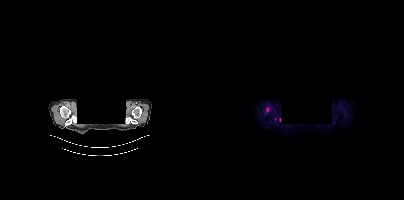
modality: PSMA PET/CT | tracer: [18F]PSMA-1007 | view: axial | PET matrix: 200×200 | redaction: privacy mask over head
Coordinates are pixels of the whole 404×200 image, on the PET (right) panel. Small PSMA-avid focus (2 to 4 PET voxels across) near (center x, center y): (279, 119).